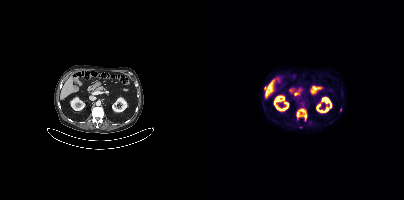
{"modality":"PSMA PET/CT","view":"axial","tracer":"18F-PSMA","image_size":[404,200],"boxes_on":"pet_panel","coord_format":"x0,y0,x1,y1","partial":true,"lesion_bboxes":[[297,109,306,120]],"small_foci_centers":[[265,88]]}